Technique: Two-panel axial: CT | PSMA PET, 18F tracer.
Note: De-identified by setting a box covering the face to black before release.
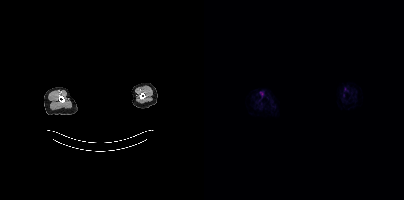
Findings: No tumor lesions annotated on this slice.